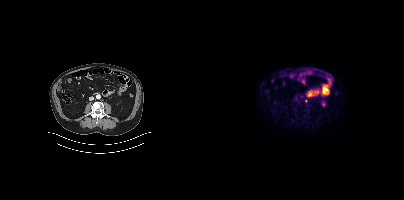
Left: CT. Right: PSMA PET, same axial level, 18F tracer. Slice 191 of 466. Coordinates are pixels of the whole 404×200 image, on the PET (right) panel. Small PSMA-avid focus (2 to 4 PET voxels across) near (center x, center y): (306, 100).